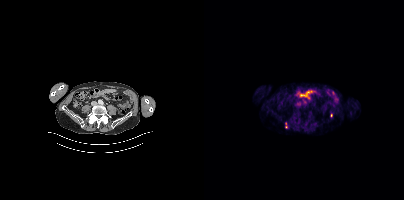
modality: PSMA PET/CT | tracer: [18F]PSMA-1007 | view: axial | PET matrix: 200×200
Coordinates are pixels of the whole 404×200 image, on the PET (right) panel. PSMA-avid tumor lesion bounding box (x1, y1, x2, y2): x1=285 y1=122 x2=287 y2=128. Small PSMA-avid focus (2 to 4 PET voxels across) near (center x, center y): (331, 115).